- Paired axial CT (left) and PSMA PET (right), 18F tracer
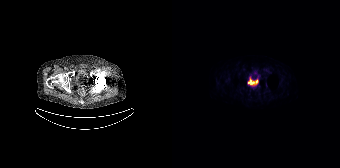
Findings: No PSMA-avid tumor lesions on this slice.